Paired axial CT (left) and PSMA PET (right), 18F tracer. Slice position z = -1084 mm.
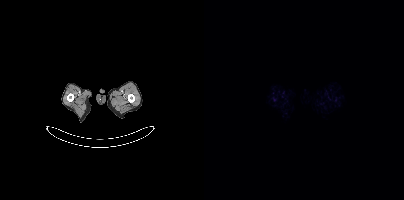
No PSMA-avid tumor lesions on this slice.